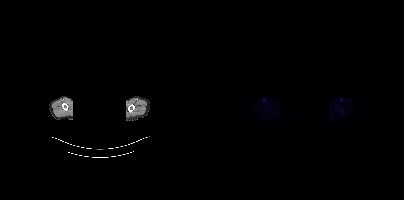
de-identification: facial region redacted | modality: PSMA PET/CT | tracer: 18F | view: axial | PET matrix: 200×200
No PSMA-avid tumor lesions on this slice.